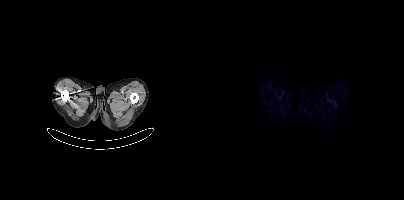
Findings: Negative for PSMA-avid disease on this slice.
Technique: Left: CT. Right: PSMA PET, same axial level, 18F-PSMA tracer. PET matrix 200×200, 4.1 mm in-plane voxel size.